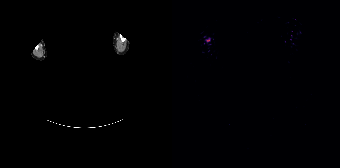
Facial anatomy redacted by setting a rectangular region of the head to black.
No PSMA-avid tumor lesions on this slice.